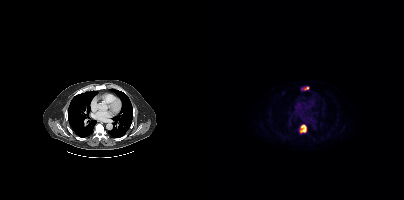
Coordinates are pixels of the whole 404×200 image, on the PET (right) panel. PSMA-avid tumor lesion bounding boxes (x0,y0,x1,y1): [300,124,306,132], [304,87,308,89]. Paired axial CT (left) and PSMA PET (right), [18F]PSMA-1007 tracer. Slice position z = -1024 mm. PET matrix 200×200, 4.1 mm in-plane voxel size.